modality: PSMA PET/CT | tracer: 18F | view: axial
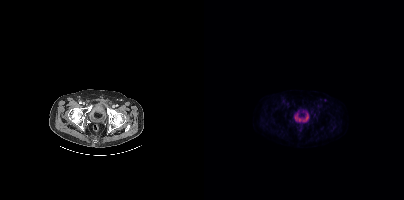
No tumor lesions annotated on this slice.